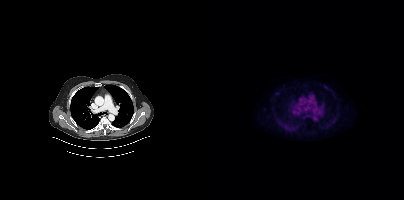
No PSMA-avid tumor lesions on this slice. Paired axial CT (left) and PSMA PET (right), 18F tracer. Slice 326 of 442.